Left: CT. Right: PSMA PET, same axial level, [18F]PSMA-1007 tracer. Acquired on Siemens Biograph mCT Flow 20. PET matrix 200×200, 4.1 mm in-plane voxel size.
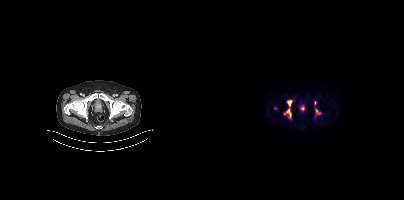
Coordinates are pixels of the whole 404×200 image, on the PET (right) panel. (showing 5 of 6 foci) PSMA-avid tumor lesion bounding boxes (x0, y0)-(x1, y1): (315, 108)-(321, 114); (284, 108)-(291, 117); (287, 100)-(292, 106); (314, 101)-(316, 105). Small PSMA-avid focus (2 to 4 PET voxels across) near (center x, center y): (302, 108).